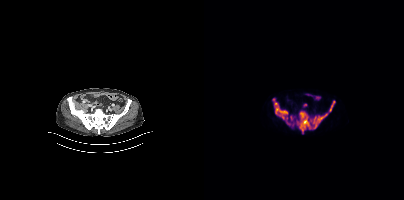
Coordinates are pixels of the whole 404×200 image, on the PET (right) panel. (showing 6 of 7 foci) PSMA-avid tumor lesion bounding boxes (x0, y0)-(x1, y1): (296, 111)-(327, 133) / (273, 98)-(287, 119) / (329, 101)-(334, 111) / (286, 117)-(290, 125) / (290, 116)-(292, 120). Small PSMA-avid focus (2 to 4 PET voxels across) near (center x, center y): (292, 124).
modality: PSMA PET/CT | tracer: 18F | view: axial | PET matrix: 200×200